Head region blanked for anonymization (face removed).
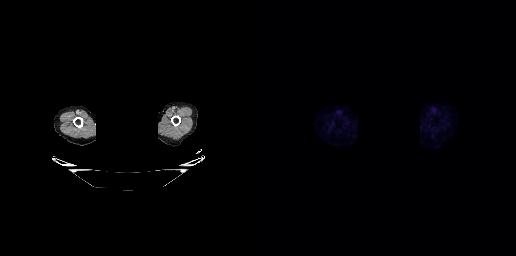
No tumor lesions annotated on this slice.